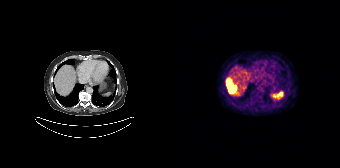
- Left: CT. Right: PSMA PET, same axial level, 68Ga tracer
Findings: Coordinates are pixels of the whole 340×168 image, on the PET (right) panel. PSMA-avid tumor lesion bounding box (x0, y0)-(x1, y1): (226, 78)-(236, 93).